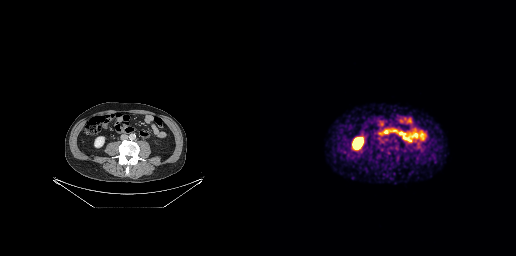
This slice has no annotated PSMA-avid lesion.